Paired axial CT (left) and PSMA PET (right), 18F tracer. Acquired on Siemens Biograph mCT Flow 20.
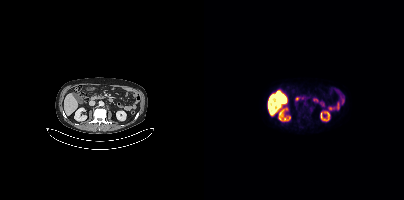
This slice has no annotated PSMA-avid lesion.